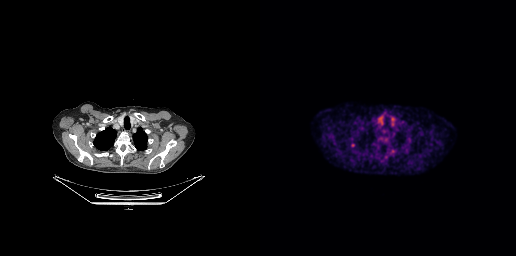
modality: PSMA PET/CT | tracer: [18F]PSMA-1007 | view: axial | PET matrix: 256×256
This slice has no annotated PSMA-avid lesion.